Facial anatomy redacted by setting a rectangular region of the head to black.
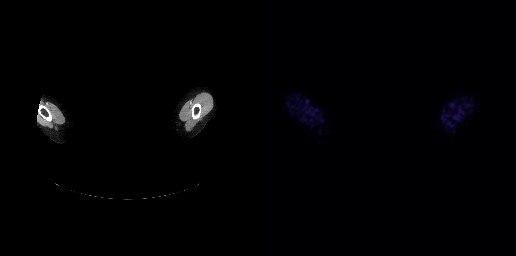
No PSMA-avid tumor lesions on this slice.